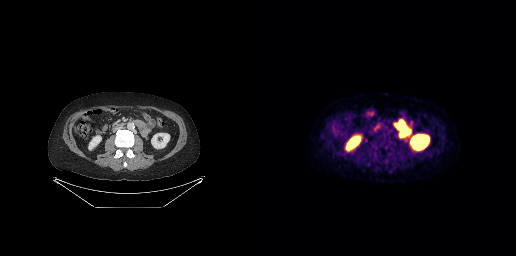
{"modality":"PSMA PET/CT","view":"axial","tracer":"18F-PSMA","image_size":[516,256],"boxes_on":"pet_panel","coord_format":"x0,y0,x1,y1","psma_avid_lesions":false}